Left: CT. Right: PSMA PET, same axial level, 18F tracer. Slice 146 of 413. PET matrix 200×200, 4.1 mm in-plane voxel size.
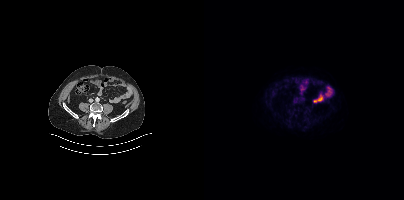
No PSMA-avid tumor lesions on this slice.